Technique: Left: CT. Right: PSMA PET, same axial level, 18F-PSMA tracer. acquired on Siemens Biograph mCT Flow 20. slice position z = -416 mm.
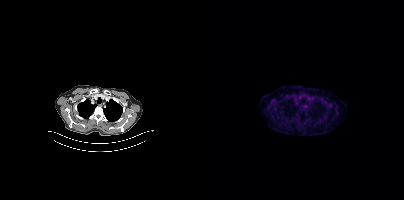
Findings: No PSMA-avid tumor lesions on this slice.